modality: PSMA PET/CT | tracer: 18F-PSMA | view: axial | PET matrix: 200×200
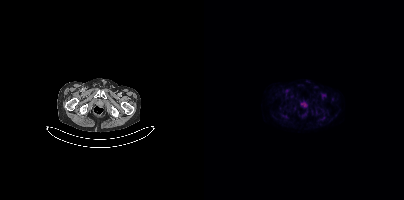
No PSMA-avid tumor lesions on this slice.